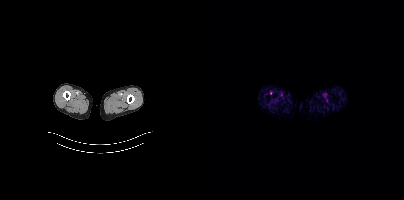
{"modality":"PSMA PET/CT","view":"axial","tracer":"18F","image_size":[404,200],"boxes_on":"pet_panel","coord_format":"x0,y0,x1,y1","psma_avid_lesions":false}